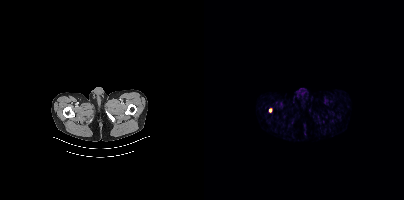
Coordinates are pixels of the whole 404×200 image, on the PET (right) panel. PSMA-avid tumor lesion bounding box (x0,y0,x1,y1): [269,108,272,112].
modality: PSMA PET/CT | tracer: 68Ga-PSMA | view: axial | PET matrix: 200×200